Paired axial CT (left) and PSMA PET (right), [18F]PSMA-1007 tracer. Slice 218 of 417. PET matrix 200×200, 4.1 mm in-plane voxel size.
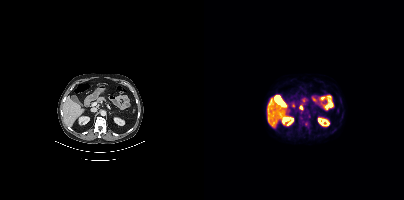
Coordinates are pixels of the whole 404×200 image, on the PET (right) panel. Small PSMA-avid focus (2 to 4 PET voxels across) near (center x, center y): (301, 107).